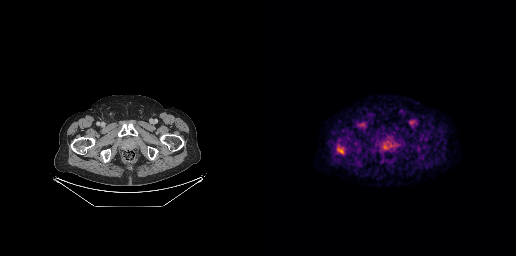
Coordinates are pixels of the whole 516×256 image, on the PET (right) panel. PSMA-avid tumor lesion bounding box (x0,y0,x1,y1): [336,146,344,153].